modality: PSMA PET/CT | tracer: [18F]PSMA-1007 | view: axial | PET matrix: 256×256
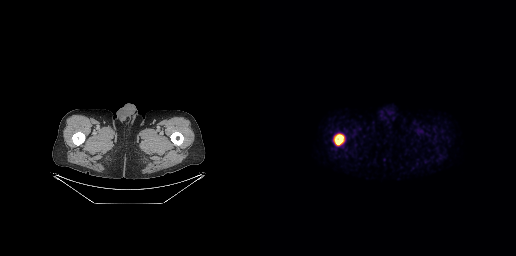
Coordinates are pixels of the whole 516×256 image, on the PET (right) panel. PSMA-avid tumor lesion bounding box (x0,y0,x1,y1): [334,134,344,145].